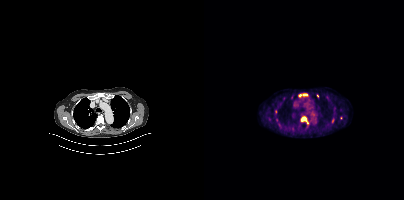
- Paired axial CT (left) and PSMA PET (right), [18F]PSMA-1007 tracer
- PET matrix 200×200, 4.1 mm in-plane voxel size
Findings: Coordinates are pixels of the whole 404×200 image, on the PET (right) panel. (showing 4 of 5 foci) PSMA-avid tumor lesion bounding boxes (x0,y0,x1,y1): [301,116,308,123] [299,93,307,97] [332,118,334,122]. Small PSMA-avid focus (2 to 4 PET voxels across) near (center x, center y): (317, 95).